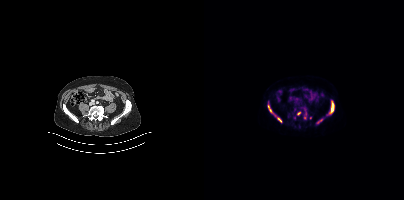
{"modality":"PSMA PET/CT","view":"axial","tracer":"18F-PSMA","image_size":[404,200],"boxes_on":"pet_panel","coord_format":"x0,y0,x1,y1","lesion_bboxes":[[331,101,334,112],[268,105,272,112],[277,117,281,122]],"small_foci_centers":[[305,117],[298,114]]}